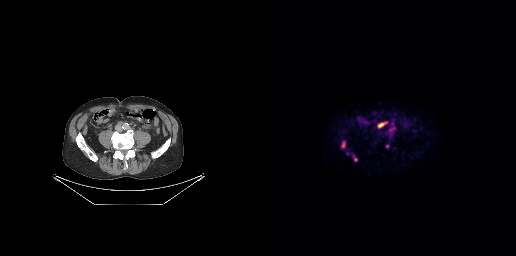
{"modality":"PSMA PET/CT","view":"axial","tracer":"18F","image_size":[516,256],"boxes_on":"pet_panel","coord_format":"x0,y0,x1,y1","lesion_bboxes":[[377,121,387,128],[341,141,345,147],[389,127,395,131]],"small_foci_centers":[[355,159],[387,146],[392,123]]}